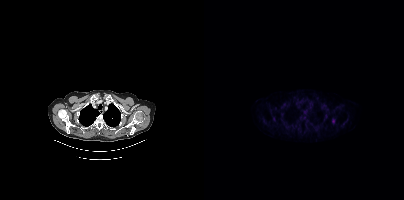
{"modality":"PSMA PET/CT","view":"axial","tracer":"[18F]PSMA-1007","image_size":[404,200],"boxes_on":"pet_panel","coord_format":"x0,y0,x1,y1","lesion_bboxes":[[332,119,334,123]]}